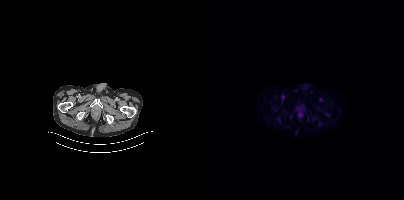
modality: PSMA PET/CT | tracer: 18F | view: axial
Negative for PSMA-avid disease on this slice.